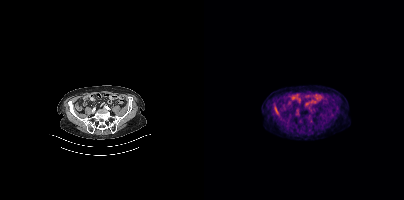
Coordinates are pixels of the whole 404×200 image, on the PET (right) panel. PSMA-avid tumor lesion bounding box (x1, y1, x2, y2): x1=274 y1=108 x2=277 y2=113.